modality: PSMA PET/CT | tracer: 68Ga-PSMA | view: axial
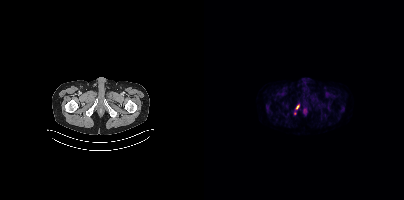
Coordinates are pixels of the whole 404×200 image, on the PET (right) panel. (showing 1 of 2 foci) PSMA-avid tumor lesion bounding box (x0, y0)-(x1, y1): (296, 104)-(299, 109).